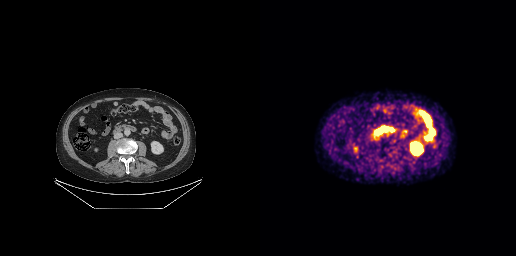
{"modality":"PSMA PET/CT","view":"axial","tracer":"[18F]PSMA-1007","image_size":[516,256],"boxes_on":"pet_panel","coord_format":"x0,y0,x1,y1","psma_avid_lesions":false}